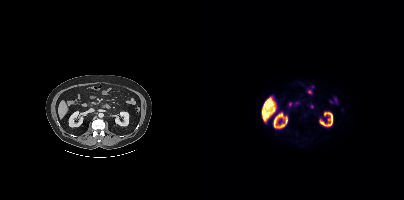
- Left: CT. Right: PSMA PET, same axial level, [18F]PSMA-1007 tracer
- acquired on Siemens Biograph mCT Flow 20
- PET matrix 200×200, 4.1 mm in-plane voxel size
Findings: No tumor lesions annotated on this slice.